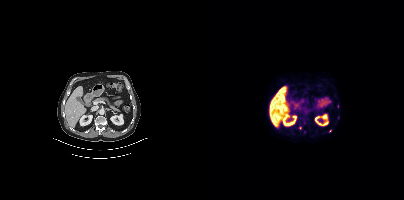
Paired axial CT (left) and PSMA PET (right), [18F]PSMA-1007 tracer. Acquired on Siemens Biograph mCT Flow 20. PET matrix 200×200, 4.1 mm in-plane voxel size. Coordinates are pixels of the whole 404×200 image, on the PET (right) panel. (showing 3 of 4 foci) Small PSMA-avid foci (2 to 4 PET voxels across) near (center x, center y): (300, 128) | (338, 117) | (330, 130).